- Two-panel axial: CT | PSMA PET, [18F]PSMA-1007 tracer
- acquired on Siemens Biograph mCT Flow 20
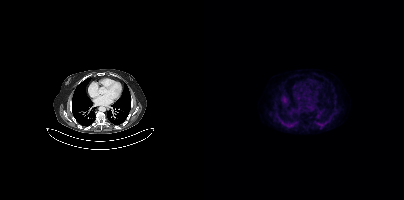
Findings: This slice has no annotated PSMA-avid lesion.